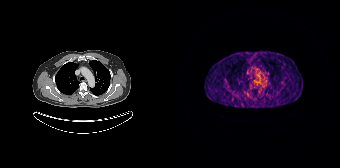
No tumor lesions annotated on this slice.